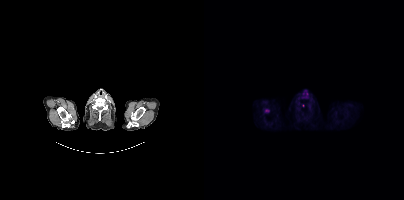
Coordinates are pixels of the whole 404×200 image, on the PET (right) panel. Small PSMA-avid focus (2 to 4 PET voxels across) near (center x, center y): (266, 110). Left: CT. Right: PSMA PET, same axial level, 18F tracer. Slice 370 of 435.